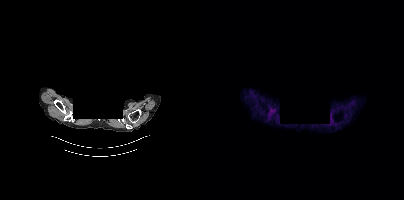
No PSMA-avid tumor lesions on this slice. Facial anatomy redacted by setting a rectangular region of the head to black. Paired axial CT (left) and PSMA PET (right), 68Ga tracer. Slice position z = -462 mm. PET matrix 200×200, 4.1 mm in-plane voxel size.